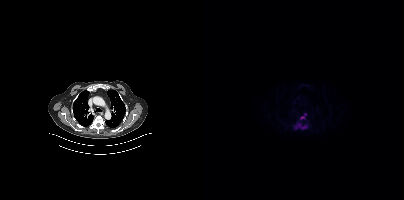
{"image_size":[404,200],"boxes_on":"pet_panel","coord_format":"x0,y0,x1,y1","lesion_bboxes":[[294,122,307,129],[300,114,305,120]],"modality":"PSMA PET/CT","view":"axial","tracer":"18F-PSMA"}